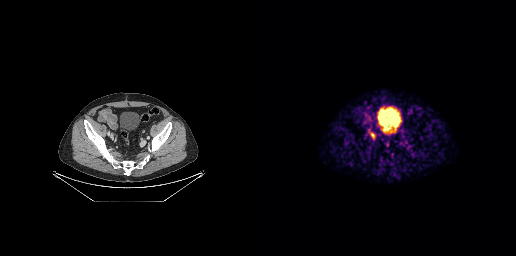
Coordinates are pixels of the whole 516×256 image, on the PET (right) panel. Small PSMA-avid focus (2 to 4 PET voxels across) near (center x, center y): (373, 135).
modality: PSMA PET/CT | tracer: [68Ga]Ga-PSMA-11 | view: axial